modality: PSMA PET/CT | tracer: [18F]PSMA-1007 | view: axial
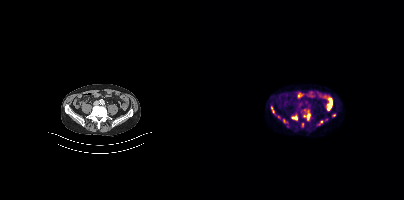
Coordinates are pixels of the whole 404×200 image, on the PET (right) panel. (showing 6 of 8 foci) PSMA-avid tumor lesion bounding boxes (x1, y1, x2, y2): x1=304 y1=113 x2=310 y2=120; x1=292 y1=115 x2=297 y2=119; x1=271 y1=107 x2=273 y2=112. Small PSMA-avid foci (2 to 4 PET voxels across) near (center x, center y): (334, 115); (284, 121); (321, 121).